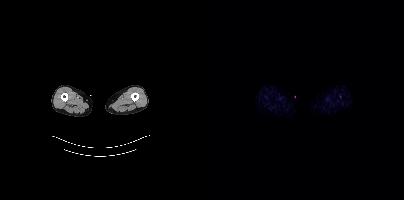
{"modality":"PSMA PET/CT","view":"axial","tracer":"18F","image_size":[404,200],"boxes_on":"pet_panel","coord_format":"x0,y0,x1,y1","psma_avid_lesions":false}